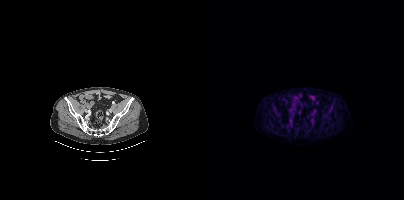
modality: PSMA PET/CT | tracer: [18F]PSMA-1007 | view: axial
No PSMA-avid tumor lesions on this slice.